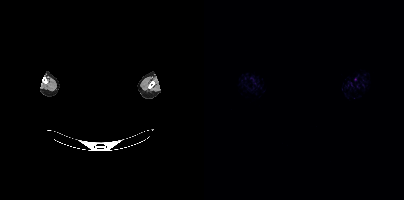
No PSMA-avid tumor lesions on this slice. Paired axial CT (left) and PSMA PET (right), [18F]PSMA-1007 tracer. Acquired on Siemens Biograph mCT Flow 20. Slice position z = -802 mm. Facial anatomy redacted by setting a rectangular region of the head to black.